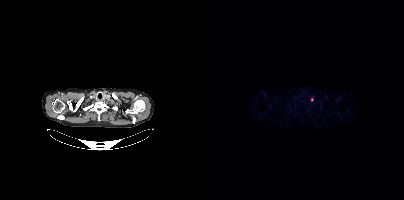
Coordinates are pixels of the whole 404×200 image, on the PET (right) panel. PSMA-avid tumor lesion bounding box (x1, y1, x2, y2): x1=311 y1=97 x2=313 y2=101.
modality: PSMA PET/CT | tracer: 18F | view: axial | PET matrix: 200×200